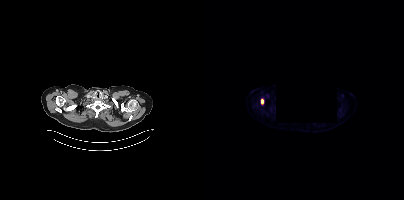
Paired axial CT (left) and PSMA PET (right), 18F tracer. An anonymization step blacked out a rectangle in this scan. Coordinates are pixels of the whole 404×200 image, on the PET (right) panel. PSMA-avid tumor lesion bounding box (x0,y0,x1,y1): [261,98,264,104].